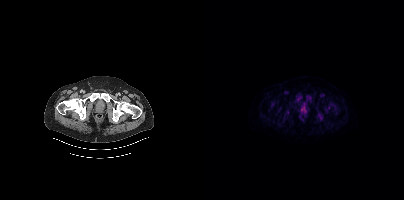
Technique: Left: CT. Right: PSMA PET, same axial level, [18F]PSMA-1007 tracer. slice 83 of 464.
Findings: Coordinates are pixels of the whole 404×200 image, on the PET (right) panel. (showing 9 of 10 foci) PSMA-avid tumor lesion bounding boxes (x0, y0)-(x1, y1): (306, 95)-(311, 100); (317, 114)-(322, 119); (270, 101)-(275, 106); (300, 109)-(306, 113); (297, 96)-(300, 102); (278, 107)-(282, 111). Small PSMA-avid foci (2 to 4 PET voxels across) near (center x, center y): (327, 107); (290, 103); (286, 114).